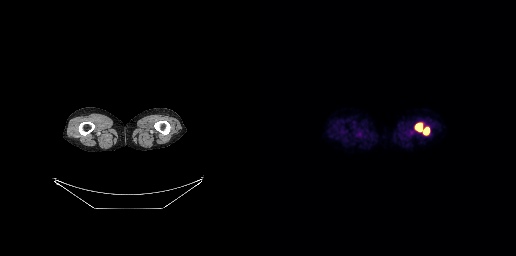
- Left: CT. Right: PSMA PET, same axial level, 18F-PSMA tracer
- acquired on GE Discovery 690
- PET matrix 256×256, 2.7 mm in-plane voxel size
Findings: Coordinates are pixels of the whole 516×256 image, on the PET (right) panel. PSMA-avid tumor lesion bounding box (x0,y0,x1,y1): [415,123,429,135].